Left: CT. Right: PSMA PET, same axial level, [18F]PSMA-1007 tracer. Acquired on Siemens Biograph mCT Flow 20.
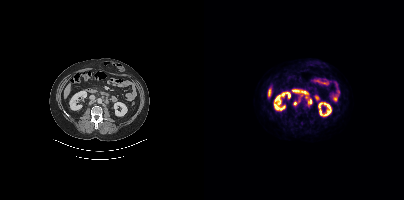
Coordinates are pixels of the whole 404×200 image, on the PET (right) panel. PSMA-avid tumor lesion bounding boxes:
| # | x0 | y0 | x1 | y1 |
|---|---|---|---|---|
| 1 | 305 | 95 | 312 | 105 |
| 2 | 294 | 99 | 300 | 105 |